- Left: CT. Right: PSMA PET, same axial level, 18F tracer
- slice position z = -1226 mm
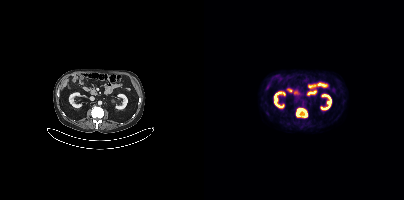
Findings: Coordinates are pixels of the whole 404×200 image, on the PET (right) panel. PSMA-avid tumor lesion bounding box (x0,y0,x1,y1): [296,108,307,117].